modality: PSMA PET/CT | tracer: 18F-PSMA | view: axial | PET matrix: 200×200
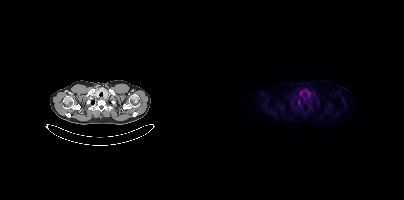
No tumor lesions annotated on this slice.